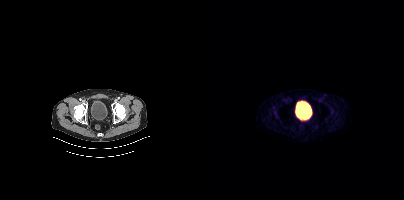
Two-panel axial: CT | PSMA PET, 68Ga tracer. Acquired on Siemens Biograph mCT Flow 20. Slice 68 of 407. PET matrix 200×200, 4.1 mm in-plane voxel size. No PSMA-avid tumor lesions on this slice.